Left: CT. Right: PSMA PET, same axial level, 18F tracer. Acquired on Siemens Biograph mCT Flow 20. Slice 195 of 401.
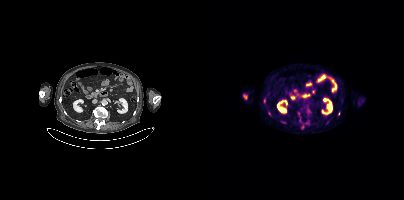
Coordinates are pixels of the whole 404×200 image, on the PET (right) panel. PSMA-avid tumor lesion bounding boxes (x0, y0)-(x1, y1): (280, 120)-(285, 123) | (301, 124)-(304, 129) | (263, 98)-(265, 103). Small PSMA-avid foci (2 to 4 PET voxels across) near (center x, center y): (269, 113) | (338, 113).